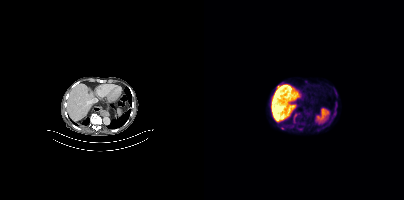
Left: CT. Right: PSMA PET, same axial level, 18F-PSMA tracer. Acquired on Siemens Biograph mCT Flow 20. PET matrix 200×200, 4.1 mm in-plane voxel size. Coordinates are pixels of the whole 404×200 image, on the PET (right) panel. (showing 2 of 3 foci) Small PSMA-avid foci (2 to 4 PET voxels across) near (center x, center y): (278, 86); (295, 115).